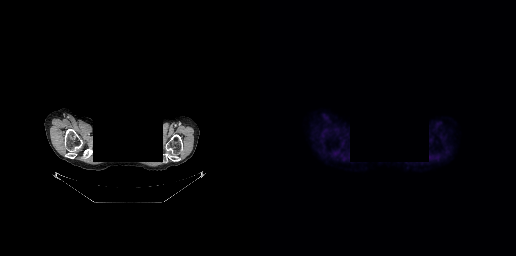
Head region blanked for anonymization (face removed). Paired axial CT (left) and PSMA PET (right), [18F]PSMA-1007 tracer. Slice 234 of 263. PET matrix 256×256, 2.7 mm in-plane voxel size. No tumor lesions annotated on this slice.